Technique: Two-panel axial: CT | PSMA PET, [18F]PSMA-1007 tracer.
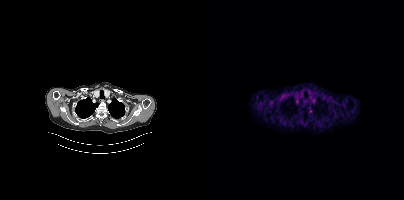
Findings: Only PSMA-avid lesion pieces thinner than 2 PET voxels on this slice (not listed).